- Paired axial CT (left) and PSMA PET (right), 18F-PSMA tracer
- acquired on Siemens Biograph mCT Flow 20
- slice 259 of 427
- PET matrix 200×200, 4.1 mm in-plane voxel size
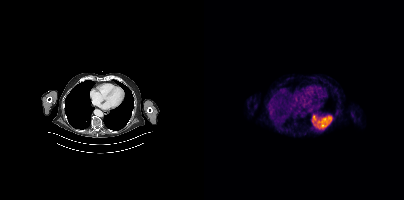
Findings: No tumor lesions annotated on this slice.